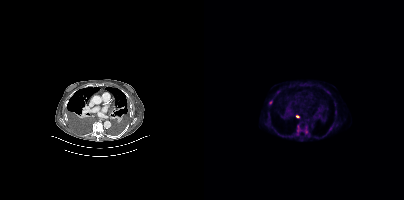
- Left: CT. Right: PSMA PET, same axial level, 18F tracer
- PET matrix 200×200, 4.1 mm in-plane voxel size
Findings: Coordinates are pixels of the whole 404×200 image, on the PET (right) panel. PSMA-avid tumor lesion bounding boxes (x0,y0,x1,y1): [297,126,301,131]; [304,130,308,134]. Small PSMA-avid foci (2 to 4 PET voxels across) near (center x, center y): (270, 102); (297, 116).